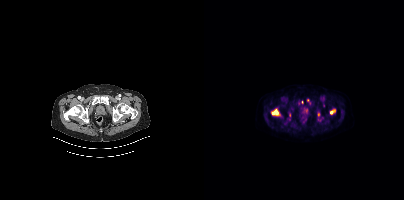
{"modality":"PSMA PET/CT","view":"axial","tracer":"18F","image_size":[404,200],"boxes_on":"pet_panel","coord_format":"x0,y0,x1,y1","lesion_bboxes":[[271,108,280,115],[330,109,335,112]],"small_foci_centers":[[308,100],[299,103],[323,104],[289,114],[302,102],[307,110]]}